Technique: Two-panel axial: CT | PSMA PET, 18F-PSMA tracer. PET matrix 200×200, 4.1 mm in-plane voxel size.
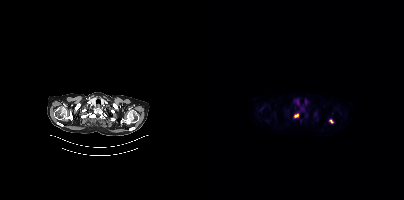
Findings: Coordinates are pixels of the whole 404×200 image, on the PET (right) panel. PSMA-avid tumor lesion bounding box (x0, y0)-(x1, y1): (294, 114)-(298, 117). Small PSMA-avid focus (2 to 4 PET voxels across) near (center x, center y): (331, 121).